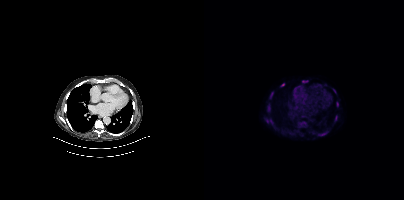
Coordinates are pixels of the whole 404×200 image, on the PET (right) panel. (showing 10 of 11 foci) PSMA-avid tumor lesion bounding boxes (x0, y0)-(x1, y1): (267, 104)-(270, 111); (319, 132)-(326, 135); (302, 80)-(308, 82); (269, 92)-(272, 98). Small PSMA-avid foci (2 to 4 PET voxels across) near (center x, center y): (282, 84); (267, 120); (337, 103); (334, 90); (336, 117); (271, 121).